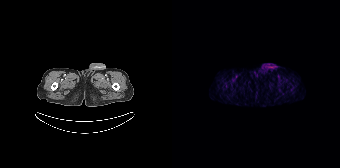
Two-panel axial: CT | PSMA PET, [68Ga]Ga-PSMA-11 tracer. Slice 27 of 195. PET matrix 168×168, 4.1 mm in-plane voxel size. No PSMA-avid tumor lesions on this slice.